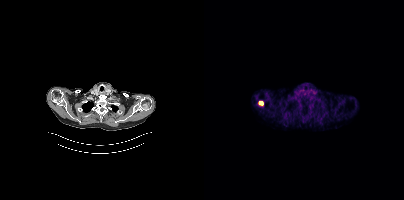
Paired axial CT (left) and PSMA PET (right), [18F]PSMA-1007 tracer. PET matrix 200×200, 4.1 mm in-plane voxel size. Coordinates are pixels of the whole 404×200 image, on the PET (right) panel. PSMA-avid tumor lesion bounding box (x1, y1, x2, y2): x1=259 y1=101 x2=263 y2=105.